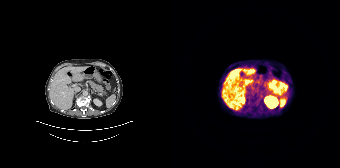
Technique: Left: CT. Right: PSMA PET, same axial level, 68Ga tracer. acquired on Siemens Biograph 64-4R TruePoint.
Findings: No tumor lesions annotated on this slice.